- Left: CT. Right: PSMA PET, same axial level, [18F]PSMA-1007 tracer
- acquired on Siemens Biograph mCT Flow 20
- PET matrix 200×200, 4.1 mm in-plane voxel size
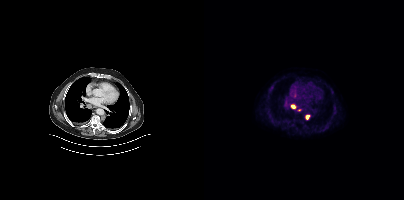
Findings: Coordinates are pixels of the whole 404×200 image, on the PET (right) panel. PSMA-avid tumor lesion bounding boxes (x0,y0,x1,y1): [291,105,295,108], [306,115,309,119].